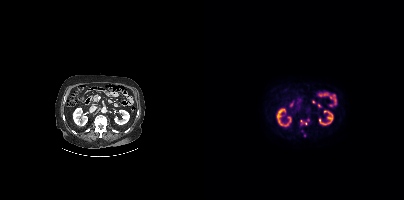
{"modality":"PSMA PET/CT","view":"axial","tracer":"18F-PSMA","image_size":[404,200],"boxes_on":"pet_panel","coord_format":"x0,y0,x1,y1","lesion_bboxes":[[301,120,307,124]]}